Left: CT. Right: PSMA PET, same axial level, [68Ga]Ga-PSMA-11 tracer.
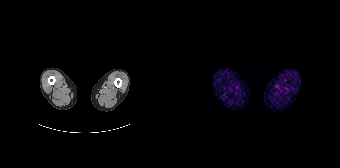
Negative for PSMA-avid disease on this slice.